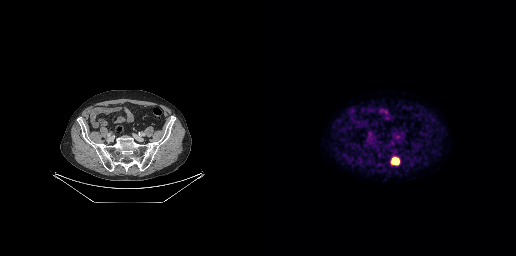
{"modality":"PSMA PET/CT","view":"axial","tracer":"[18F]PSMA-1007","image_size":[516,256],"boxes_on":"pet_panel","coord_format":"x0,y0,x1,y1","lesion_bboxes":[[392,158,398,164]]}